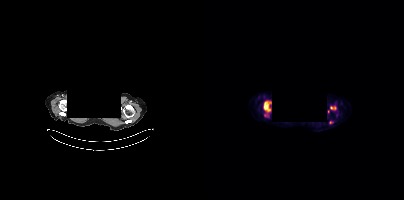
redaction: facial region redacted | modality: PSMA PET/CT | tracer: [18F]PSMA-1007 | view: axial
Coordinates are pixels of the whole 404×200 image, on the PET (right) panel. (showing 4 of 5 foci) PSMA-avid tumor lesion bounding boxes (x0, y0)-(x1, y1): (263, 101)-(271, 112) | (330, 106)-(336, 109). Small PSMA-avid foci (2 to 4 PET voxels across) near (center x, center y): (330, 122) | (328, 111).